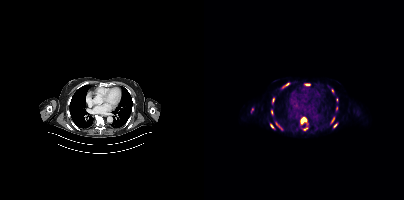
Two-panel axial: CT | PSMA PET, [18F]PSMA-1007 tracer. Slice position z = -1046 mm. Coordinates are pixels of the whole 404×200 image, on the PET (right) panel. PSMA-avid tumor lesion bounding boxes (x0,y0,x1,y1): [301,117,306,123]; [282,83,289,87]; [331,117,334,123]; [305,83,310,85]; [276,123,282,129]; [334,123,337,127]; [270,124,273,128]; [271,111,273,115]. Small PSMA-avid foci (2 to 4 PET voxels across) near (center x, center y): (305, 128); (332, 90); (273, 99); (336, 99); (336, 108); (252, 110).